Technique: Left: CT. Right: PSMA PET, same axial level, 18F-PSMA tracer. slice 162 of 409.
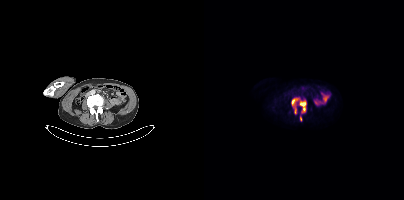
Findings: Coordinates are pixels of the whole 404×200 image, on the PET (right) panel. PSMA-avid tumor lesion bounding boxes (x0, y0)-(x1, y1): (292, 99)-(306, 114) | (300, 115)-(301, 120).